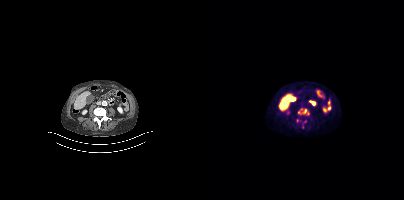
Technique: Two-panel axial: CT | PSMA PET, 18F-PSMA tracer. slice 128 of 373.
Findings: Coordinates are pixels of the whole 404×200 image, on the PET (right) panel. (showing 2 of 3 foci) PSMA-avid tumor lesion bounding boxes (x0, y0)-(x1, y1): (298, 108)-(309, 115) | (303, 120)-(306, 124).